modality: PSMA PET/CT | tracer: [18F]PSMA-1007 | view: axial | PET matrix: 256×256
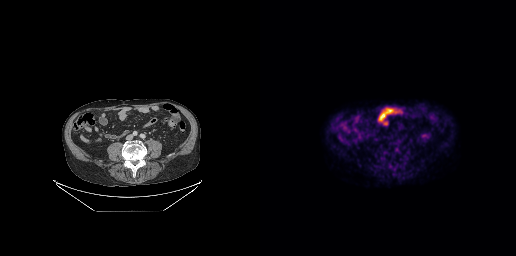
No PSMA-avid tumor lesions on this slice.